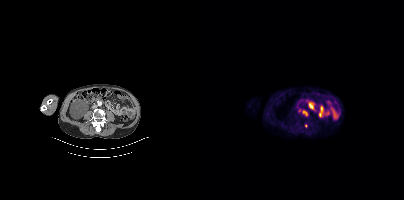
Paired axial CT (left) and PSMA PET (right), [18F]PSMA-1007 tracer. Acquired on Siemens Biograph mCT Flow 20. Slice position z = -86 mm. PET matrix 200×200, 4.1 mm in-plane voxel size.
Coordinates are pixels of the whole 404×200 image, on the PET (right) panel. PSMA-avid tumor lesion bounding boxes:
| # | x0 | y0 | x1 | y1 |
|---|---|---|---|---|
| 1 | 298 | 109 | 307 | 115 |
Small PSMA-avid focus (2 to 4 PET voxels across) near (center x, center y): (306, 126).